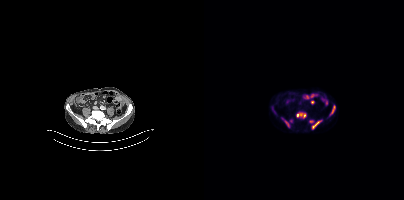
Findings: Coordinates are pixels of the whole 404×200 image, on the PET (right) panel. (showing 6 of 7 foci) PSMA-avid tumor lesion bounding boxes (x1, y1, x2, y2): x1=296 y1=112 x2=306 y2=118 / x1=311 y1=119 x2=322 y2=129 / x1=329 y1=105 x2=335 y2=116 / x1=309 y1=120 x2=313 y2=123 / x1=285 y1=121 x2=289 y2=126. Small PSMA-avid focus (2 to 4 PET voxels across) near (center x, center y): (283, 118).
- Paired axial CT (left) and PSMA PET (right), 18F tracer
- acquired on Siemens Biograph mCT Flow 20